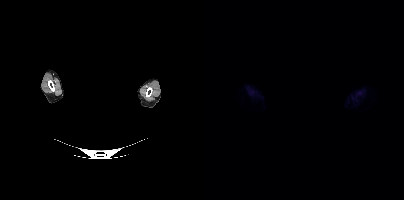
- Paired axial CT (left) and PSMA PET (right), 18F-PSMA tracer
- acquired on Siemens Biograph mCT Flow 20
- slice position z = -792 mm
- PET matrix 200×200, 4.1 mm in-plane voxel size
- the head region is masked for de-identification
Findings: This slice has no annotated PSMA-avid lesion.